Paired axial CT (left) and PSMA PET (right), 18F-PSMA tracer. Acquired on Siemens Biograph mCT Flow 20. PET matrix 200×200, 4.1 mm in-plane voxel size.
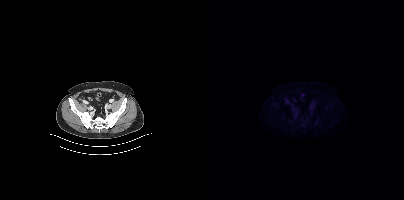
No tumor lesions annotated on this slice.